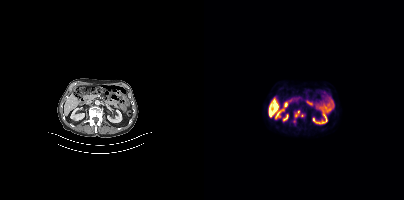
{"modality":"PSMA PET/CT","view":"axial","tracer":"18F-PSMA","image_size":[404,200],"boxes_on":"pet_panel","coord_format":"x0,y0,x1,y1","lesion_bboxes":[[294,110,304,117]],"small_foci_centers":[[294,121]]}